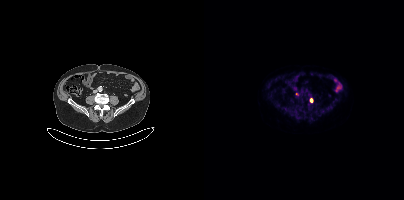
Paired axial CT (left) and PSMA PET (right), [18F]PSMA-1007 tracer. Slice position z = -783 mm. PET matrix 200×200, 4.1 mm in-plane voxel size. Coordinates are pixels of the whole 404×200 image, on the PET (right) panel. Small PSMA-avid focus (2 to 4 PET voxels across) near (center x, center y): (311, 100).